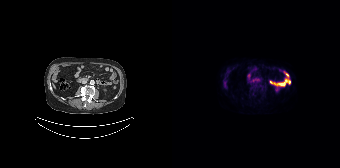
{"modality":"PSMA PET/CT","view":"axial","tracer":"[18F]PSMA-1007","image_size":[340,168],"boxes_on":"pet_panel","coord_format":"x0,y0,x1,y1","psma_avid_lesions":false}